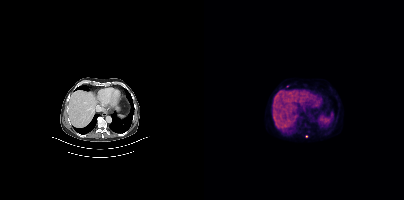
{"modality":"PSMA PET/CT","view":"axial","tracer":"18F","image_size":[404,200],"boxes_on":"pet_panel","coord_format":"x0,y0,x1,y1","partial":true,"lesion_bboxes":[],"small_foci_centers":[[306,136]]}